Paired axial CT (left) and PSMA PET (right), 68Ga tracer.
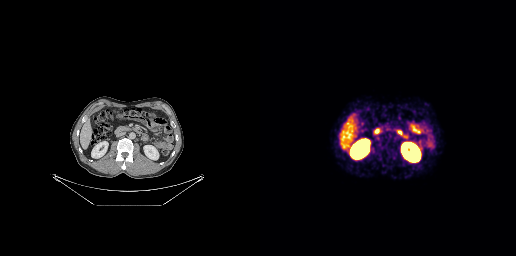
No tumor lesions annotated on this slice.